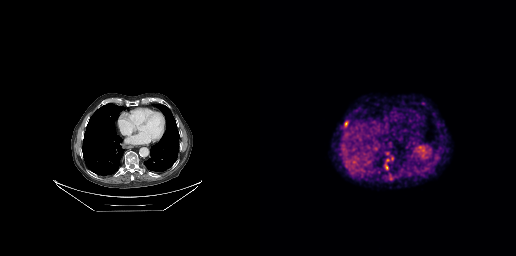
modality: PSMA PET/CT | tracer: [68Ga]Ga-PSMA-11 | view: axial
Coordinates are pixels of the whole 516×256 image, on the PET (right) panel. (showing 6 of 7 foci) PSMA-avid tumor lesion bounding boxes (x1, y1, x2, y2): x1=384 y1=158 x2=389 y2=169; x1=344 y1=121 x2=348 y2=127; x1=385 y1=152 x2=389 y2=155; x1=390 y1=176 x2=392 y2=180. Small PSMA-avid foci (2 to 4 PET voxels across) near (center x, center y): (392, 158); (438, 158).